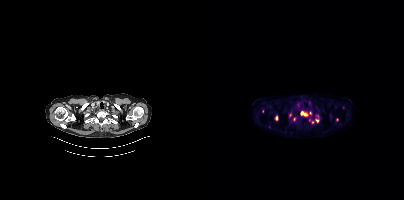
Two-panel axial: CT | PSMA PET, 18F tracer. Acquired on Siemens Biograph mCT Flow 20. Slice 343 of 413.
Coordinates are pixels of the whole 404×200 image, on the PET (right) panel. PSMA-avid tumor lesion bounding boxes (partial; 5 more foci not listed):
| # | x0 | y0 | x1 | y1 |
|---|---|---|---|---|
| 1 | 301 | 111 | 307 | 116 |
| 2 | 275 | 116 | 277 | 120 |
Small PSMA-avid foci (2 to 4 PET voxels across) near (center x, center y): (309, 119); (317, 121); (312, 122).